Two-panel axial: CT | PSMA PET, 18F-PSMA tracer. Acquired on Siemens Biograph mCT Flow 20.
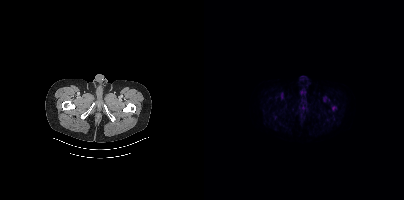
Coordinates are pixels of the whole 404×200 image, on the PET (right) panel. Small PSMA-avid focus (2 to 4 PET voxels across) near (center x, center y): (333, 108).